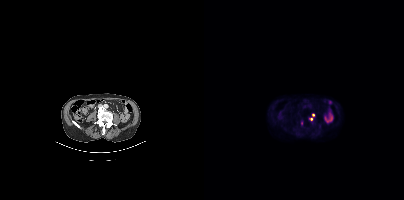
{"modality":"PSMA PET/CT","view":"axial","tracer":"18F","image_size":[404,200],"boxes_on":"pet_panel","coord_format":"x0,y0,x1,y1","partial":true,"lesion_bboxes":[]}